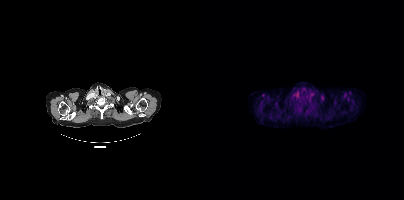
Left: CT. Right: PSMA PET, same axial level, 18F tracer. Slice 362 of 429. PET matrix 200×200, 4.1 mm in-plane voxel size. Negative for PSMA-avid disease on this slice.